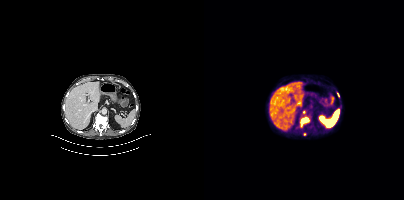
Technique: Paired axial CT (left) and PSMA PET (right), 18F-PSMA tracer. acquired on Siemens Biograph mCT Flow 20. slice position z = -646 mm. PET matrix 200×200, 4.1 mm in-plane voxel size.
Findings: Coordinates are pixels of the whole 404×200 image, on the PET (right) panel. PSMA-avid tumor lesion bounding box (x0,y0,x1,y1): [300,116,310,127]. Small PSMA-avid foci (2 to 4 PET voxels across) near (center x, center y): (304, 112); (338, 94); (304, 134).